modality: PSMA PET/CT | tracer: [18F]PSMA-1007 | view: axial
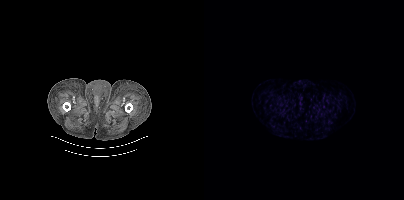
This slice has no annotated PSMA-avid lesion.